Left: CT. Right: PSMA PET, same axial level, [18F]PSMA-1007 tracer. Acquired on Siemens Biograph 64-4R TruePoint. PET matrix 168×168, 4.1 mm in-plane voxel size.
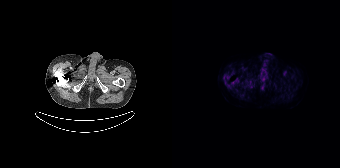
Coordinates are pixels of the whole 340×168 image, on the PET (right) panel. Small PSMA-avid focus (2 to 4 PET voxels across) near (center x, center y): (251, 86).